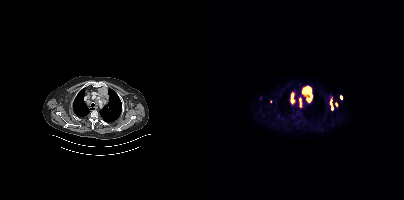
Technique: Paired axial CT (left) and PSMA PET (right), 18F-PSMA tracer. PET matrix 200×200, 4.1 mm in-plane voxel size.
Findings: Coordinates are pixels of the whole 404×200 image, on the PET (right) panel. PSMA-avid tumor lesion bounding boxes (x1, y1, x2, y2): x1=302 y1=86 x2=312 y2=102; x1=290 y1=92 x2=295 y2=104; x1=299 y1=97 x2=301 y2=107; x1=330 y1=99 x2=333 y2=110; x1=340 y1=95 x2=342 y2=99. Small PSMA-avid foci (2 to 4 PET voxels across) near (center x, center y): (336, 104); (271, 101).